Paired axial CT (left) and PSMA PET (right), [18F]PSMA-1007 tracer.
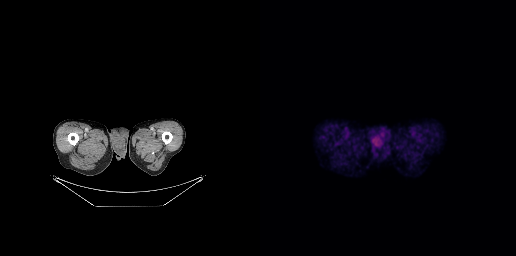
This slice has no annotated PSMA-avid lesion.